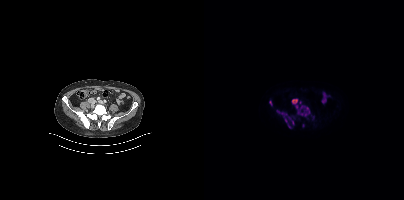
modality: PSMA PET/CT | tracer: 18F-PSMA | view: axial
Coordinates are pixels of the whole 404×200 image, on the PET (right) panel. PSMA-avid tumor lesion bounding boxes (x0,y0,x1,y1): [297,105,310,116], [276,109,287,116], [289,116,295,126], [292,99,297,104], [285,119,291,128], [302,123,304,127], [269,101,272,105]. Small PSMA-avid focus (2 to 4 PET voxels across) near (center x, center y): (312, 117).